Technique: Left: CT. Right: PSMA PET, same axial level, 18F-PSMA tracer. acquired on Siemens Biograph mCT Flow 20.
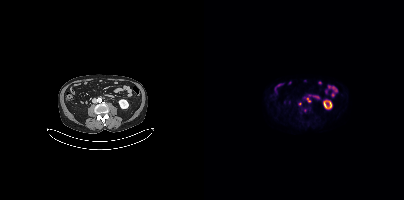
Findings: Coordinates are pixels of the whole 404×200 image, on the PET (right) panel. (showing 1 of 3 foci) PSMA-avid tumor lesion bounding box (x0,y0,x1,y1): [306,97,310,102].